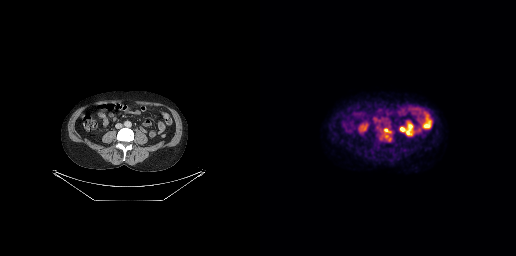
Findings: Coordinates are pixels of the whole 516×256 image, on the PET (right) panel. Small PSMA-avid focus (2 to 4 PET voxels across) near (center x, center y): (386, 130).
Technique: Left: CT. Right: PSMA PET, same axial level, 18F tracer. PET matrix 256×256, 2.7 mm in-plane voxel size.